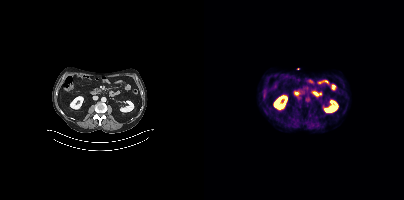
{"modality":"PSMA PET/CT","view":"axial","tracer":"18F-PSMA","image_size":[404,200],"boxes_on":"pet_panel","coord_format":"x0,y0,x1,y1","psma_avid_lesions":false}